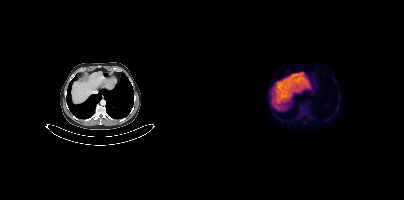
Technique: Two-panel axial: CT | PSMA PET, 18F tracer. slice 227 of 393. PET matrix 200×200, 4.1 mm in-plane voxel size.
Findings: No tumor lesions annotated on this slice.